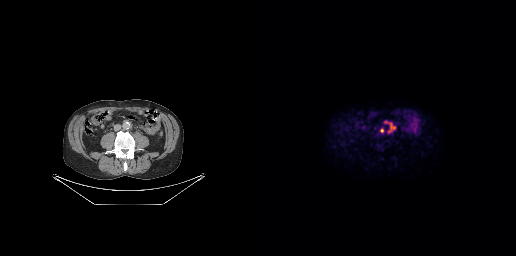
Coordinates are pixels of the whole 516×256 image, on the PET (right) panel. PSMA-avid tumor lesion bounding boxes (x1, y1, x2, y2): x1=384 y1=121 x2=395 y2=133 | x1=380 y1=128 x2=384 y2=133.